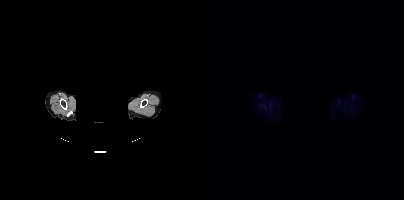
De-identified by setting a box covering the face to black before release. Paired axial CT (left) and PSMA PET (right), [18F]PSMA-1007 tracer. This slice has no annotated PSMA-avid lesion.